Paired axial CT (left) and PSMA PET (right), 18F tracer. Acquired on Siemens Biograph mCT Flow 20. Slice position z = -861 mm.
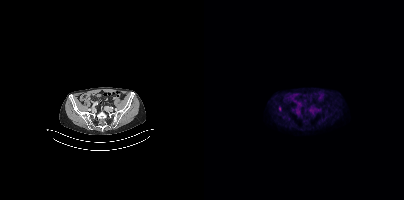
Coordinates are pixels of the whole 404×200 image, on the PET (right) panel. PSMA-avid tumor lesion bounding box (x1, y1, x2, y2): x1=279 y1=106 x2=281 y2=110.